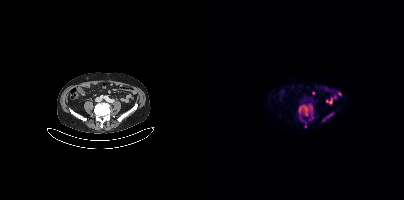
Technique: Paired axial CT (left) and PSMA PET (right), 18F-PSMA tracer. acquired on Siemens Biograph mCT Flow 20. PET matrix 200×200, 4.1 mm in-plane voxel size.
Findings: Coordinates are pixels of the whole 404×200 image, on the PET (right) panel. (showing 3 of 4 foci) PSMA-avid tumor lesion bounding boxes (x1, y1, x2, y2): x1=299 y1=104 x2=312 y2=115; x1=323 y1=113 x2=333 y2=121. Small PSMA-avid focus (2 to 4 PET voxels across) near (center x, center y): (305, 126).